Left: CT. Right: PSMA PET, same axial level, 18F tracer. Slice 112 of 444. PET matrix 200×200, 4.1 mm in-plane voxel size.
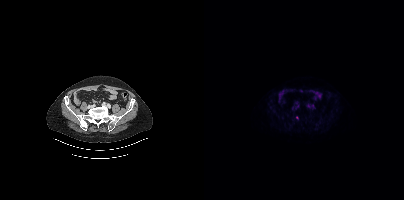
Coordinates are pixels of the whole 404×200 image, on the PET (right) panel. Small PSMA-avid focus (2 to 4 PET voxels across) near (center x, center y): (297, 117).